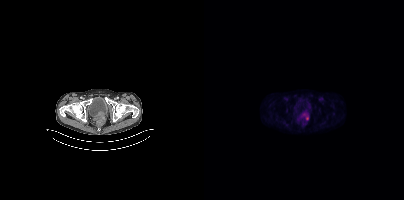
Coordinates are pixels of the whole 404×200 image, on the PET (right) panel. PSMA-avid tumor lesion bounding box (x1, y1, x2, y2): x1=301 y1=112 x2=308 y2=120. Small PSMA-avid focus (2 to 4 PET voxels across) near (center x, center y): (297, 119). Left: CT. Right: PSMA PET, same axial level, 18F tracer. PET matrix 200×200, 4.1 mm in-plane voxel size.